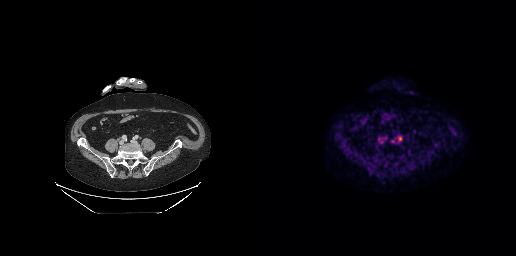
Coordinates are pixels of the whole 516×256 image, on the PET (right) panel. (showing 1 of 2 foci) Small PSMA-avid focus (2 to 4 PET voxels across) near (center x, center y): (400, 138). Paired axial CT (left) and PSMA PET (right), [18F]PSMA-1007 tracer. Acquired on GE Discovery 690. Slice 127 of 299. PET matrix 256×256, 2.7 mm in-plane voxel size.